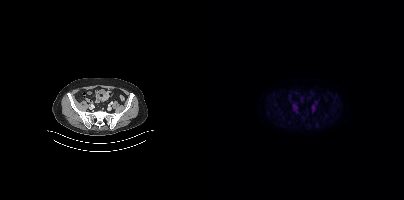
No PSMA-avid tumor lesions on this slice.